modality: PSMA PET/CT | tracer: 18F | view: axial | PET matrix: 256×256
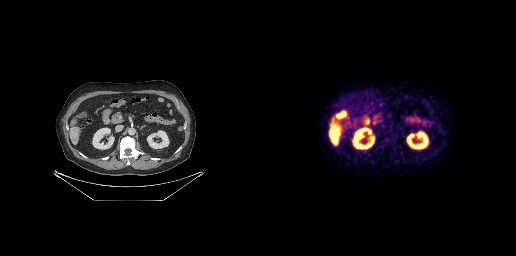
No PSMA-avid tumor lesions on this slice.